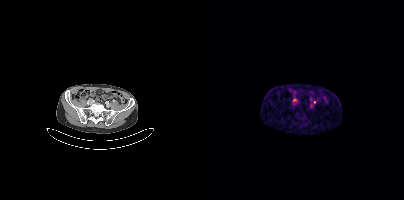
- Left: CT. Right: PSMA PET, same axial level, [68Ga]Ga-PSMA-11 tracer
- acquired on Siemens Biograph mCT Flow 20
- PET matrix 200×200, 4.1 mm in-plane voxel size
Findings: Coordinates are pixels of the whole 404×200 image, on the PET (right) panel. Small PSMA-avid foci (2 to 4 PET voxels across) near (center x, center y): (294, 100); (314, 102).